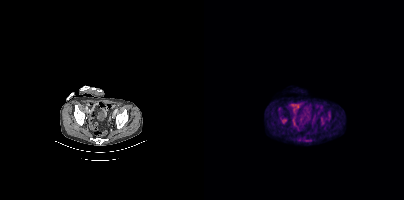
Coordinates are pixels of the whole 404×200 image, on the PET (right) panel. PSMA-avid tumor lesion bounding boxes (x0, y0)-(x1, y1): (328, 112)-(330, 117) / (320, 116)-(324, 120). Small PSMA-avid foci (2 to 4 PET voxels across) near (center x, center y): (283, 119) / (304, 140).